modality: PSMA PET/CT | tracer: 68Ga-PSMA | view: axial
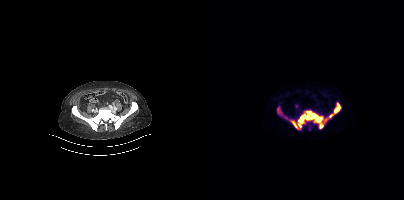
Coordinates are pixels of the whole 404×200 image, on the PET (right) panel. PSMA-avid tumor lesion bounding boxes (x0,y0,x1,y1): [290,110,331,129], [332,102,340,115], [277,106,282,115], [283,115,288,119].